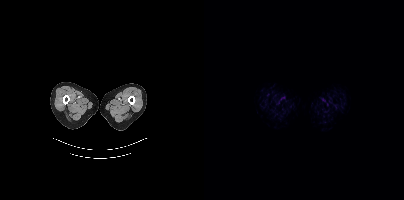
Two-panel axial: CT | PSMA PET, 18F tracer. PET matrix 200×200, 4.1 mm in-plane voxel size. No PSMA-avid tumor lesions on this slice.